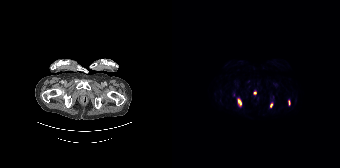
Two-panel axial: CT | PSMA PET, 18F tracer. Acquired on Siemens Biograph 64-4R TruePoint. PET matrix 168×168, 4.1 mm in-plane voxel size.
Coordinates are pixels of the whole 340×168 image, on the PET (right) panel. PSMA-avid tumor lesion bounding boxes (partial; 1 more focus not listed):
| # | x0 | y0 | x1 | y1 |
|---|---|---|---|---|
| 1 | 237 | 98 | 241 | 106 |
| 2 | 270 | 102 | 273 | 106 |
| 3 | 288 | 100 | 290 | 105 |